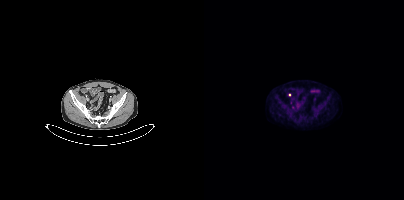
Coordinates are pixels of the whole 404×200 image, on the PET (right) panel. Small PSMA-avid focus (2 to 4 PET voxels across) near (center x, center y): (289, 94).
modality: PSMA PET/CT | tracer: [18F]PSMA-1007 | view: axial | PET matrix: 200×200